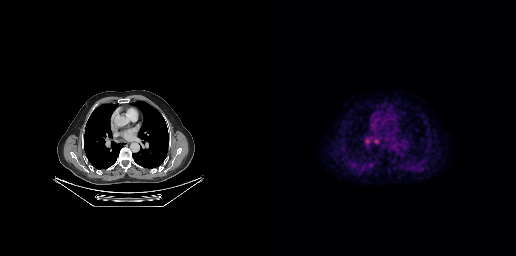
Coordinates are pixels of the whole 516×256 image, on the PET (right) panel. PSMA-avid tumor lesion bounding boxes (x0,y0,x1,y1): [373,138,380,145], [367,139,371,143].